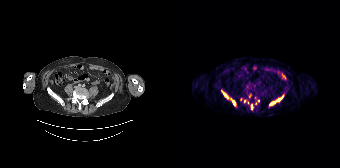
{"modality":"PSMA PET/CT","view":"axial","tracer":"68Ga","image_size":[340,168],"boxes_on":"pet_panel","coord_format":"x0,y0,x1,y1","partial":true,"lesion_bboxes":[[270,95,283,104],[231,98,235,105],[224,93,228,98],[251,105,252,109]],"small_foci_centers":[[256,103]]}